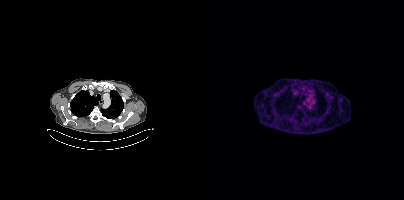
{"modality":"PSMA PET/CT","view":"axial","tracer":"[68Ga]Ga-PSMA-11","image_size":[404,200],"boxes_on":"pet_panel","coord_format":"x0,y0,x1,y1","psma_avid_lesions":false}